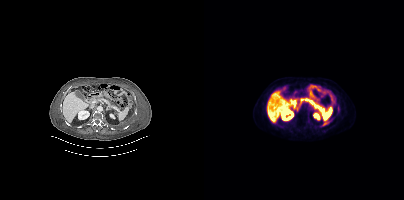
{"modality":"PSMA PET/CT","view":"axial","tracer":"18F-PSMA","image_size":[404,200],"boxes_on":"pet_panel","coord_format":"x0,y0,x1,y1","lesion_bboxes":[],"small_foci_centers":[[308,101]]}